Technique: Paired axial CT (left) and PSMA PET (right), 68Ga tracer. slice 43 of 389. PET matrix 200×200, 4.1 mm in-plane voxel size.
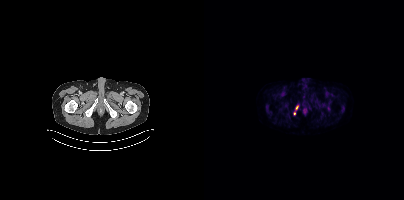
Findings: Coordinates are pixels of the whole 404×200 image, on the PET (right) panel. PSMA-avid tumor lesion bounding box (x1, y1, x2, y2): x1=295 y1=105 x2=298 y2=109. Small PSMA-avid focus (2 to 4 PET voxels across) near (center x, center y): (294, 113).